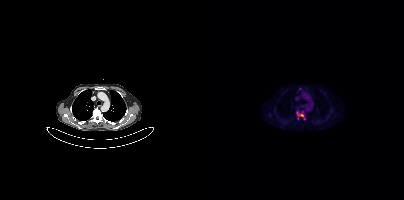
Coordinates are pixels of the whole 404×200 image, on the PET (right) panel. (showing 1 of 2 foci) PSMA-avid tumor lesion bounding box (x1, y1, x2, y2): x1=296 y1=111 x2=305 y2=119. Two-panel axial: CT | PSMA PET, 18F tracer. Slice 290 of 391.